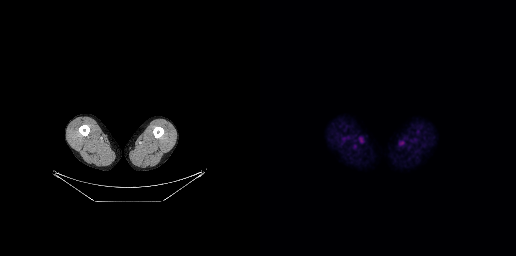
{"image_size":[516,256],"boxes_on":"pet_panel","coord_format":"x0,y0,x1,y1","psma_avid_lesions":false,"modality":"PSMA PET/CT","view":"axial","tracer":"18F-PSMA"}